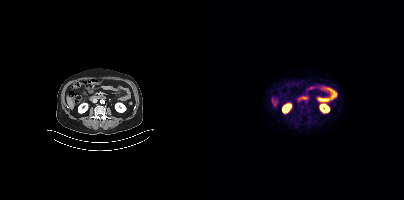
{"modality":"PSMA PET/CT","view":"axial","tracer":"18F-PSMA","image_size":[404,200],"boxes_on":"pet_panel","coord_format":"x0,y0,x1,y1","psma_avid_lesions":false}